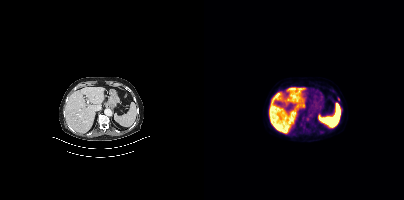
Coordinates are pixels of the whole 404×200 image, on the PET (right) panel. Small PSMA-avid focus (2 to 4 PET voxels across) near (center x, center y): (338, 98).